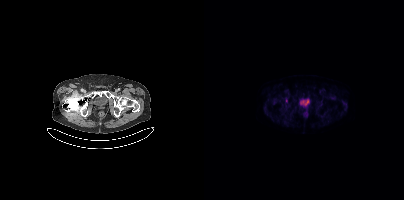
This slice has no annotated PSMA-avid lesion.